Paired axial CT (left) and PSMA PET (right), 18F tracer. Slice 688 of 963. PET matrix 200×200, 4.1 mm in-plane voxel size.
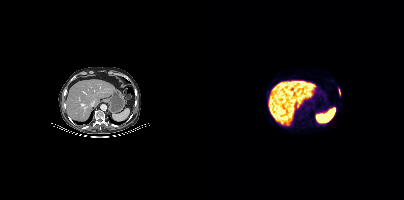
Coordinates are pixels of the whole 404×200 image, on the PET (right) panel. PSMA-avid tumor lesion bounding box (x1, y1, x2, y2): x1=339 y1=89 x2=340 y2=94.